- Left: CT. Right: PSMA PET, same axial level, 18F-PSMA tracer
- slice position z = -1520 mm
- PET matrix 200×200, 4.1 mm in-plane voxel size
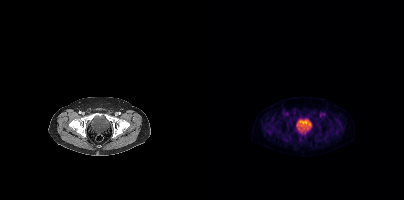
Findings: This slice has no annotated PSMA-avid lesion.